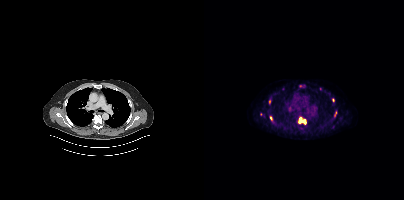
{"modality":"PSMA PET/CT","view":"axial","tracer":"18F-PSMA","image_size":[404,200],"boxes_on":"pet_panel","coord_format":"x0,y0,x1,y1","partial":true,"lesion_bboxes":[[298,117,306,124]],"small_foci_centers":[[270,118],[333,100]]}